Two-panel axial: CT | PSMA PET, 68Ga tracer. PET matrix 168×168, 4.1 mm in-plane voxel size.
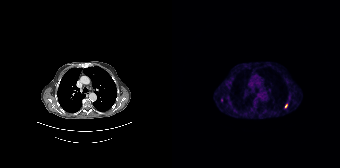
Coordinates are pixels of the whole 340×168 image, on the PET (right) panel. (showing 3 of 5 foci) Small PSMA-avid foci (2 to 4 PET voxels across) near (center x, center y): (286, 105) | (231, 79) | (228, 87).